Two-panel axial: CT | PSMA PET, [18F]PSMA-1007 tracer. Acquired on GE Discovery 690. Slice position z = -631 mm. PET matrix 256×256, 2.7 mm in-plane voxel size.
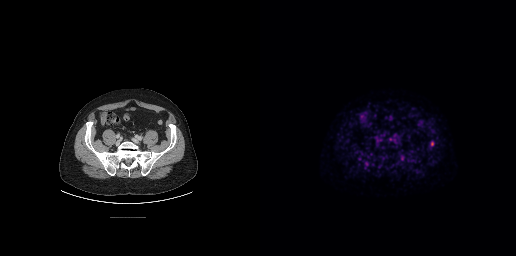
Coordinates are pixels of the whole 516×256 image, on the PET (right) panel. PSMA-avid tumor lesion bounding boxes (partial; 2 more foci not listed):
| # | x0 | y0 | x1 | y1 |
|---|---|---|---|---|
| 1 | 431 | 141 | 433 | 145 |